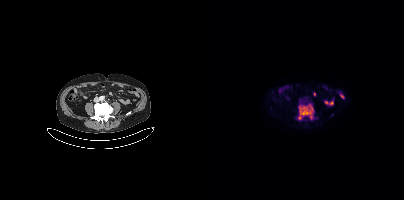
Coordinates are pixels of the whole 404×200 image, on the PET (right) panel. PSMA-avid tumor lesion bounding box (x0,y0,x1,y1): [298,104,313,119].